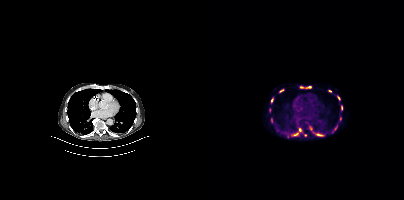
{"modality":"PSMA PET/CT","view":"axial","tracer":"[18F]PSMA-1007","image_size":[404,200],"boxes_on":"pet_panel","coord_format":"x0,y0,x1,y1","partial":true,"lesion_bboxes":[[299,85,311,89],[291,128,301,135],[279,89,284,92],[316,134,324,136],[337,95,340,100],[271,97,273,103],[341,105,342,110],[335,125,337,129]],"small_foci_centers":[[329,91],[311,128],[340,118],[305,135],[271,120]]}